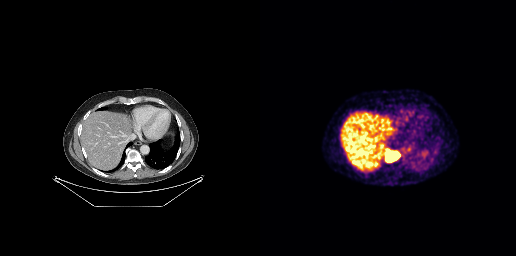
{"image_size":[516,256],"boxes_on":"pet_panel","coord_format":"x0,y0,x1,y1","lesion_bboxes":[[384,148,400,162]],"modality":"PSMA PET/CT","view":"axial","tracer":"68Ga-PSMA"}